Left: CT. Right: PSMA PET, same axial level, 18F tracer. Acquired on Siemens Biograph mCT Flow 20. Slice position z = -6 mm.
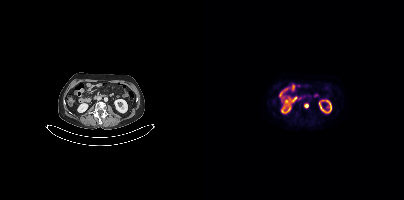
Coordinates are pixels of the whole 404×200 image, on the PET (right) panel. Small PSMA-avid focus (2 to 4 PET voxels across) near (center x, center y): (306, 105).